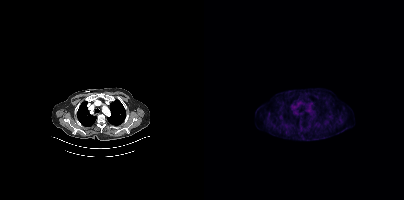
Paired axial CT (left) and PSMA PET (right), 18F-PSMA tracer. Negative for PSMA-avid disease on this slice.